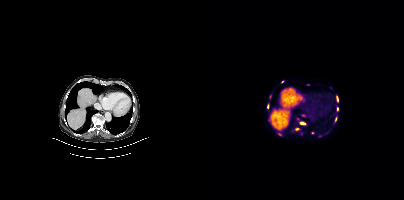
Technique: Two-panel axial: CT | PSMA PET, 68Ga-PSMA tracer. acquired on Siemens Biograph mCT Flow 20. slice 227 of 409. PET matrix 200×200, 4.1 mm in-plane voxel size.
Findings: Coordinates are pixels of the whole 404×200 image, on the PET (right) panel. (showing 9 of 14 foci) PSMA-avid tumor lesion bounding boxes (x1, y1, x2, y2): x1=295 y1=128 x2=299 y2=130 | x1=300 y1=122 x2=304 y2=124. Small PSMA-avid foci (2 to 4 PET voxels across) near (center x, center y): (269, 120) | (337, 108) | (308, 84) | (337, 98) | (335, 118) | (312, 132) | (279, 134).